Head region blanked for anonymization (face removed). Two-panel axial: CT | PSMA PET, [68Ga]Ga-PSMA-11 tracer.
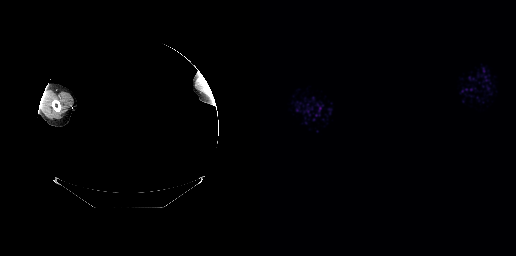
Negative for PSMA-avid disease on this slice.